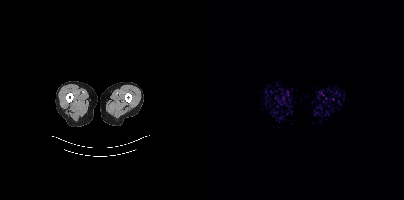
Two-panel axial: CT | PSMA PET, 18F-PSMA tracer. Acquired on Siemens Biograph mCT Flow 20. No tumor lesions annotated on this slice.